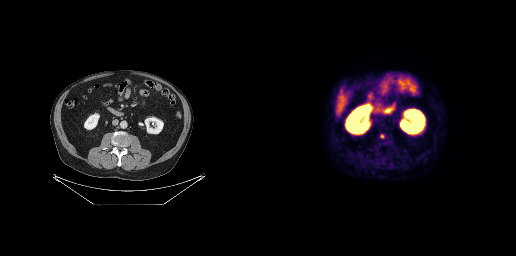
Findings: Coordinates are pixels of the whole 516×256 image, on the PET (right) panel. PSMA-avid tumor lesion bounding box (x0, y0)-(x1, y1): (380, 134)-(384, 138).
Technique: Left: CT. Right: PSMA PET, same axial level, [18F]PSMA-1007 tracer. acquired on GE Discovery 690.